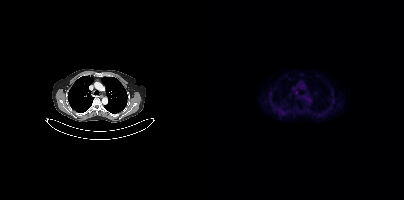
Left: CT. Right: PSMA PET, same axial level, [18F]PSMA-1007 tracer. Slice position z = -1012 mm. PET matrix 200×200, 4.1 mm in-plane voxel size. Coordinates are pixels of the whole 404×200 image, on the PET (right) panel. Small PSMA-avid focus (2 to 4 PET voxels across) near (center x, center y): (296, 92).